Technique: Paired axial CT (left) and PSMA PET (right), 18F-PSMA tracer. acquired on Siemens Biograph mCT Flow 20. slice 227 of 431.
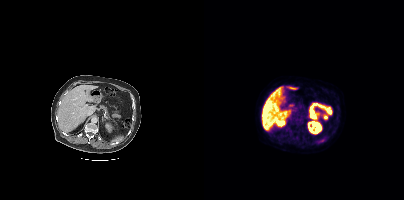
Findings: No PSMA-avid tumor lesions on this slice.